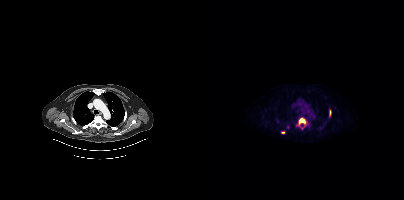
{"modality":"PSMA PET/CT","view":"axial","tracer":"18F-PSMA","image_size":[404,200],"boxes_on":"pet_panel","coord_format":"x0,y0,x1,y1","lesion_bboxes":[[297,118,307,126],[329,110,331,116],[287,125,289,129]],"small_foci_centers":[[302,127],[282,132]]}